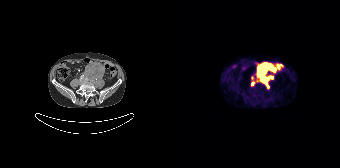
Findings: Coordinates are pixels of the whole 340×168 image, on the PET (right) panel. (showing 2 of 4 foci) PSMA-avid tumor lesion bounding box (x0,y0,x1,y1): [257,63,275,84]. Small PSMA-avid focus (2 to 4 PET voxels across) near (center x, center y): (252, 83).
Technique: Two-panel axial: CT | PSMA PET, 68Ga tracer. slice position z = -1418 mm. PET matrix 168×168, 4.1 mm in-plane voxel size.